modality: PSMA PET/CT | tracer: 18F-PSMA | view: axial
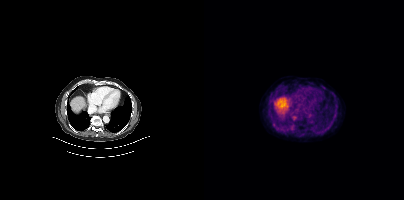
No PSMA-avid tumor lesions on this slice.